Left: CT. Right: PSMA PET, same axial level, 18F tracer. Acquired on Siemens Biograph mCT Flow 20. A rectangle over the head was blacked out to remove identifiable facial features.
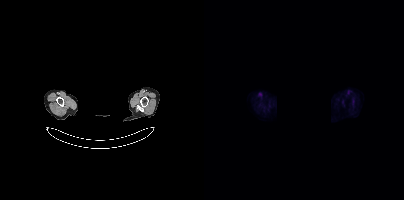
Negative for PSMA-avid disease on this slice.